Left: CT. Right: PSMA PET, same axial level, 18F-PSMA tracer.
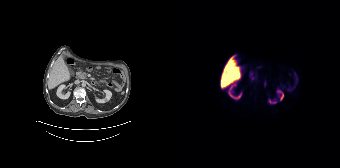
No PSMA-avid tumor lesions on this slice.